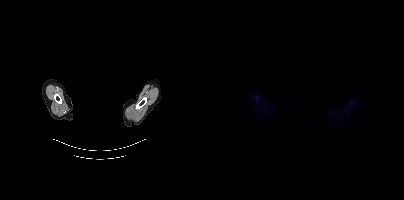
Face de-identified by blanking a block of the head. Two-panel axial: CT | PSMA PET, 18F tracer. PET matrix 200×200, 4.1 mm in-plane voxel size. No tumor lesions annotated on this slice.